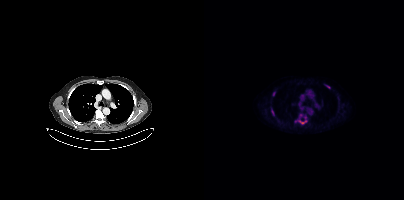
{"modality":"PSMA PET/CT","view":"axial","tracer":"[18F]PSMA-1007","image_size":[404,200],"boxes_on":"pet_panel","coord_format":"x0,y0,x1,y1","lesion_bboxes":[[271,110,274,115],[299,121,306,123],[326,85,330,88]],"small_foci_centers":[[274,93]]}